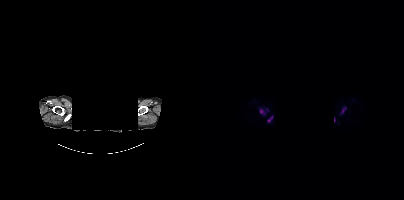
Coordinates are pixels of the whole 404×200 image, on the PET (right) panel. PSMA-avid tumor lesion bounding boxes (x1, y1, x2, y2): x1=259 y1=108 x2=265 y2=115; x1=267 y1=115 x2=273 y2=122; x1=341 y1=107 x2=346 y2=113; x1=334 y1=117 x2=335 y2=121. Small PSMA-avid focus (2 to 4 PET voxels across) near (center x, center y): (267, 109). The head region is masked for de-identification. Two-panel axial: CT | PSMA PET, 18F tracer. Slice 375 of 423.